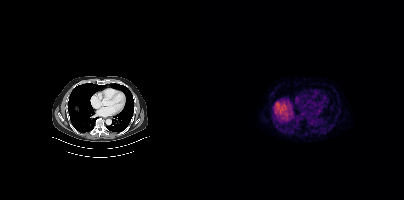
- Paired axial CT (left) and PSMA PET (right), 68Ga-PSMA tracer
- slice position z = -1090 mm
- PET matrix 200×200, 4.1 mm in-plane voxel size
Findings: No tumor lesions annotated on this slice.